Technique: Paired axial CT (left) and PSMA PET (right), 18F-PSMA tracer. acquired on GE Discovery 690.
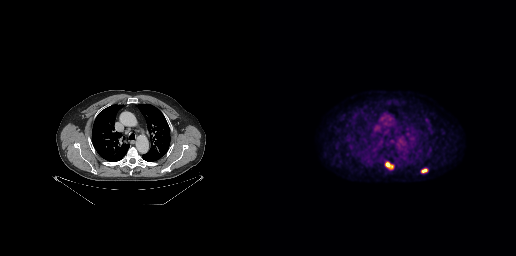
Findings: Coordinates are pixels of the whole 516×256 image, on the PET (right) panel. PSMA-avid tumor lesion bounding boxes (x1, y1, x2, y2): x1=385 y1=162 x2=393 y2=169; x1=421 y1=168 x2=427 y2=172.